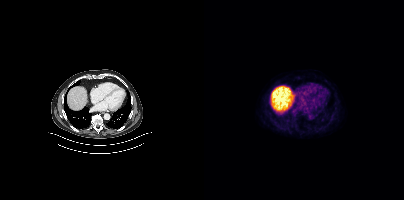
Technique: Two-panel axial: CT | PSMA PET, [18F]PSMA-1007 tracer. slice position z = -602 mm.
Findings: Negative for PSMA-avid disease on this slice.